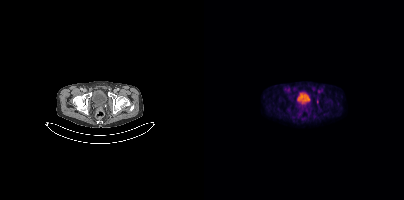
Coordinates are pixels of the whole 404×200 image, on the PET (right) panel. Small PSMA-avid focus (2 to 4 PET voxels across) near (center x, center y): (317, 101).